- Paired axial CT (left) and PSMA PET (right), 18F-PSMA tracer
- slice position z = -716 mm
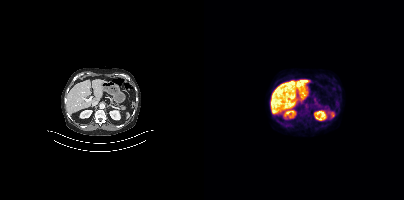
Findings: Negative for PSMA-avid disease on this slice.